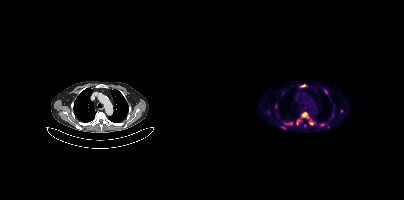
Coordinates are pixels of the whole 404×200 image, on the PET (right) panel. (showing 6 of 8 foci) PSMA-avid tumor lesion bounding boxes (x0, y0)-(x1, y1): (301, 112)-(308, 118) | (324, 89)-(327, 94) | (309, 122)-(313, 124) | (301, 84)-(305, 86) | (297, 120)-(298, 124) | (285, 123)-(289, 124).